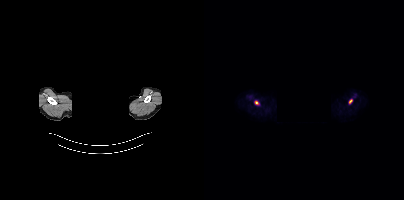
modality: PSMA PET/CT | tracer: [18F]PSMA-1007 | view: axial | redaction: rectangular block over head set to black
Coordinates are pixels of the whole 404×200 image, on the PET (right) panel. PSMA-avid tumor lesion bounding box (x0,y0,x1,y1): [349,99,352,103]. Small PSMA-avid foci (2 to 4 PET voxels across) near (center x, center y): (255, 102) (257, 103).